Paired axial CT (left) and PSMA PET (right), [18F]PSMA-1007 tracer. Slice position z = -142 mm.
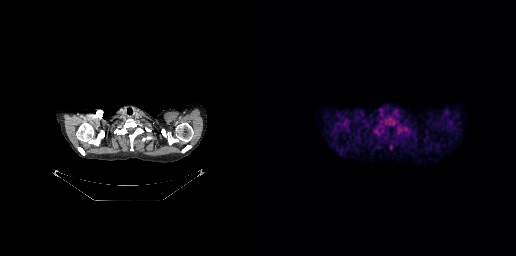
Coordinates are pixels of the whole 516×256 image, on the PET (right) panel. PSMA-avid tumor lesion bounding box (x0,y0,x1,y1): [385,119,395,125].